- Left: CT. Right: PSMA PET, same axial level, [18F]PSMA-1007 tracer
- PET matrix 200×200, 4.1 mm in-plane voxel size
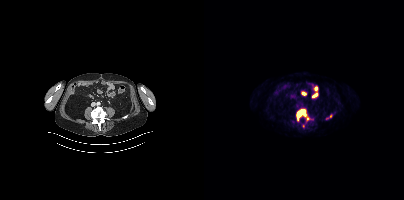
Findings: Coordinates are pixels of the whole 404×200 image, on the PET (right) panel. (showing 2 of 3 foci) PSMA-avid tumor lesion bounding box (x1, y1, x2, y2): x1=297 y1=109 x2=308 y2=120. Small PSMA-avid focus (2 to 4 PET voxels across) near (center x, center y): (330, 116).